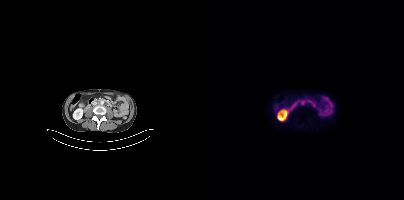
{"modality":"PSMA PET/CT","view":"axial","tracer":"18F","image_size":[404,200],"boxes_on":"pet_panel","coord_format":"x0,y0,x1,y1","lesion_bboxes":[[300,100,305,104]]}